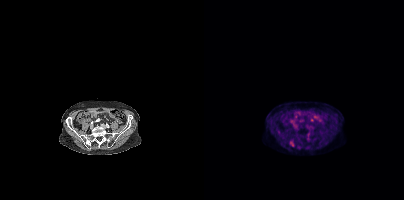
Coordinates are pixels of the whole 404×200 image, on the PET (right) panel. PSMA-avid tumor lesion bounding box (x0, y0)-(x1, y1): (289, 142)-(294, 146).